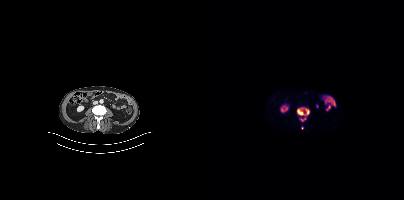
- Two-panel axial: CT | PSMA PET, 18F-PSMA tracer
- PET matrix 200×200, 4.1 mm in-plane voxel size
Findings: Coordinates are pixels of the whole 404×200 image, on the PET (right) panel. PSMA-avid tumor lesion bounding box (x0, y0)-(x1, y1): (297, 108)-(309, 121). Small PSMA-avid focus (2 to 4 PET voxels across) near (center x, center y): (302, 128).